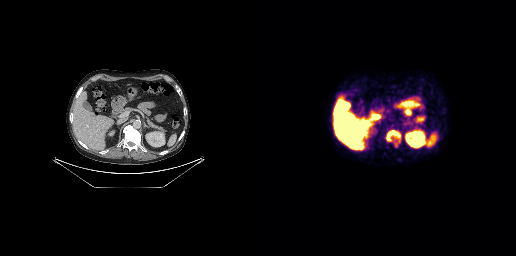
Two-panel axial: CT | PSMA PET, 18F tracer. Acquired on GE Discovery 690. Slice position z = -361 mm. Coordinates are pixels of the whole 516×256 image, on the PET (right) panel. PSMA-avid tumor lesion bounding box (x0, y0)-(x1, y1): (386, 130)-(400, 142). Small PSMA-avid focus (2 to 4 PET voxels across) near (center x, center y): (395, 144).